Technique: Paired axial CT (left) and PSMA PET (right), [18F]PSMA-1007 tracer. PET matrix 200×200, 4.1 mm in-plane voxel size.
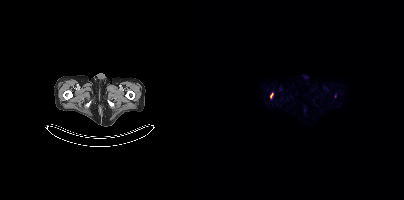
Findings: Coordinates are pixels of the whole 404×200 image, on the PET (right) panel. PSMA-avid tumor lesion bounding box (x1, y1, x2, y2): x1=270 y1=93 x2=272 y2=97.